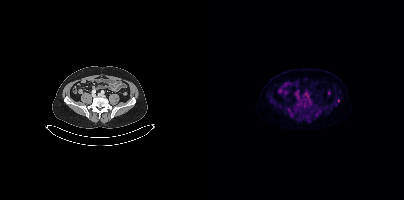
Only PSMA-avid lesion pieces thinner than 2 PET voxels on this slice (not listed). Left: CT. Right: PSMA PET, same axial level, 18F tracer.